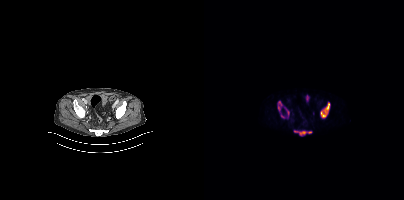
{"modality":"PSMA PET/CT","view":"axial","tracer":"[18F]PSMA-1007","image_size":[404,200],"boxes_on":"pet_panel","coord_format":"x0,y0,x1,y1","lesion_bboxes":[[320,102,329,117],[278,101,282,110],[299,131,306,135]],"small_foci_centers":[[309,132],[295,131],[288,112],[282,116]]}